modality: PSMA PET/CT | tracer: 18F | view: axial | PET matrix: 200×200
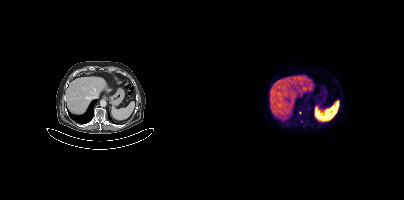
Only PSMA-avid lesion pieces thinner than 2 PET voxels on this slice (not listed).